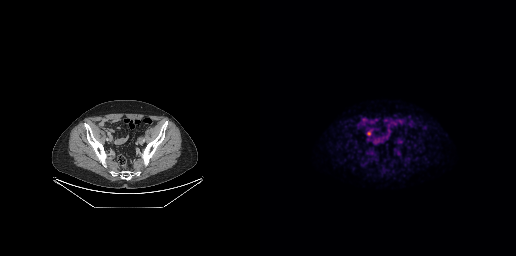
Findings: Coordinates are pixels of the whole 516×256 image, on the PET (right) panel. PSMA-avid tumor lesion bounding box (x0, y0)-(x1, y1): (367, 131)-(370, 135).
Technique: Left: CT. Right: PSMA PET, same axial level, 18F tracer. acquired on GE Discovery 690. slice position z = -635 mm.